Left: CT. Right: PSMA PET, same axial level, 18F tracer. PET matrix 200×200, 4.1 mm in-plane voxel size.
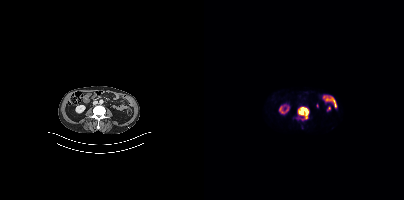
Coordinates are pixels of the whole 404×200 image, on the PET (right) panel. PSMA-avid tumor lesion bounding box (x0,y0,x1,y1): [297,107,309,120].